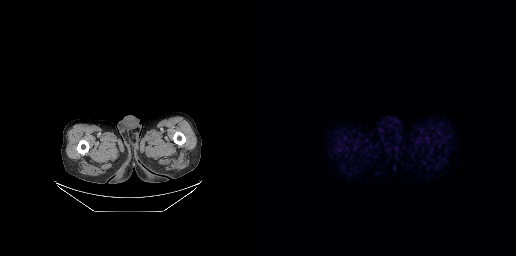
- Paired axial CT (left) and PSMA PET (right), 18F-PSMA tracer
- acquired on GE Discovery 690
- slice 46 of 299
- PET matrix 256×256, 2.7 mm in-plane voxel size
Findings: No tumor lesions annotated on this slice.